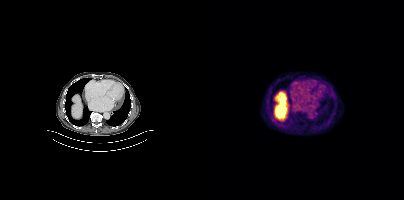
No PSMA-avid tumor lesions on this slice.